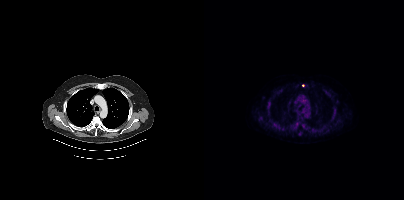
Coordinates are pixels of the whole 404×200 image, on the PET (right) panel. (showing 14 of 18 foci) PSMA-avid tumor lesion bounding boxes (x0, y0)-(x1, y1): (271, 120)-(279, 128) / (333, 108)-(336, 115) / (267, 100)-(271, 107) / (312, 128)-(316, 132) / (298, 130)-(302, 135) / (267, 111)-(270, 115) / (302, 124)-(305, 128). Small PSMA-avid foci (2 to 4 PET voxels across) near (center x, center y): (261, 118) / (283, 129) / (324, 129) / (299, 122) / (305, 85) / (302, 85) / (301, 118).